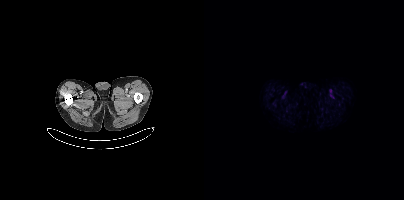
No PSMA-avid tumor lesions on this slice.